Two-panel axial: CT | PSMA PET, [18F]PSMA-1007 tracer. Slice 242 of 393. PET matrix 200×200, 4.1 mm in-plane voxel size.
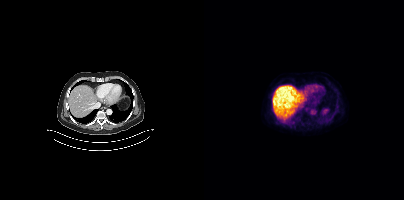
No PSMA-avid tumor lesions on this slice.